Privacy masking over the head, with the pixels inside a rectangle set to black.
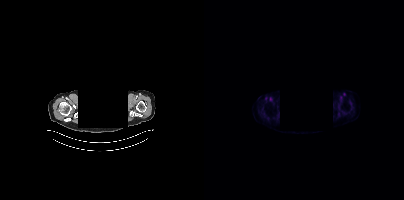
No tumor lesions annotated on this slice.